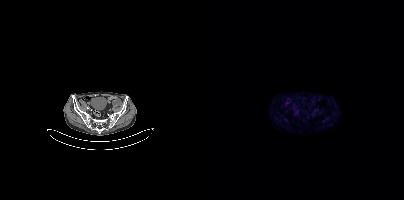
Negative for PSMA-avid disease on this slice. Two-panel axial: CT | PSMA PET, [18F]PSMA-1007 tracer. Slice position z = -910 mm.